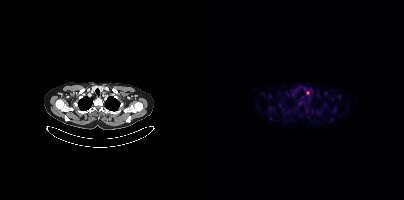
{"modality":"PSMA PET/CT","view":"axial","tracer":"18F","image_size":[404,200],"boxes_on":"pet_panel","coord_format":"x0,y0,x1,y1","lesion_bboxes":[],"small_foci_centers":[[307,92]]}